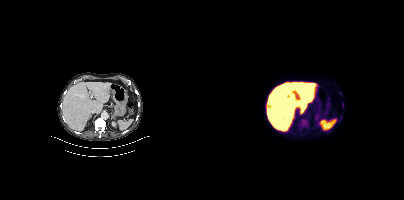
Coordinates are pixels of the whole 404×200 image, on the PET (right) panel. PSMA-avid tumor lesion bounding boxes (x1, y1, x2, y2): x1=301 y1=119 x2=307 y2=126 / x1=342 y1=102 x2=343 y2=107. Small PSMA-avid focus (2 to 4 PET voxels across) near (center x, center y): (340, 93).